Two-panel axial: CT | PSMA PET, 18F-PSMA tracer. Acquired on Siemens Biograph mCT Flow 20. PET matrix 200×200, 4.1 mm in-plane voxel size.
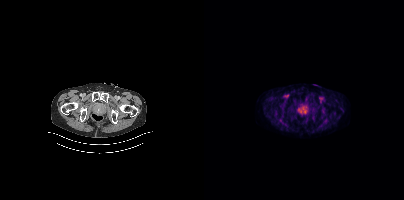
Coordinates are pixels of the whole 404×200 image, on the PET (right) panel. PSMA-avid tumor lesion bounding boxes:
| # | x0 | y0 | x1 | y1 |
|---|---|---|---|---|
| 1 | 297 | 104 | 309 | 115 |